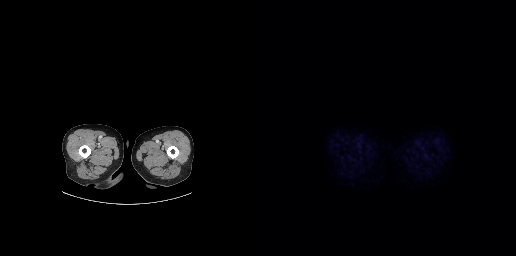
No tumor lesions annotated on this slice.